Two-panel axial: CT | PSMA PET, 18F-PSMA tracer. PET matrix 200×200, 4.1 mm in-plane voxel size.
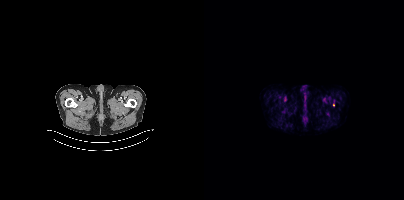
Coordinates are pixels of the whole 404×200 image, on the PET (right) panel. Small PSMA-avid focus (2 to 4 PET voxels across) near (center x, center y): (333, 105).